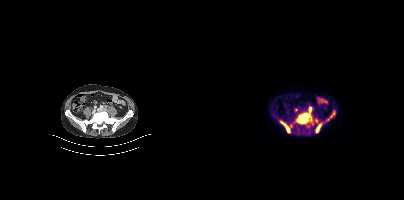
Coordinates are pixels of the whole 404×200 image, on the PET (right) panel. (showing 4 of 6 foci) PSMA-avid tumor lesion bounding boxes (x0, y0)-(x1, y1): (296, 113)-(311, 123) | (280, 121)-(289, 132) | (316, 124)-(321, 132) | (309, 107)-(311, 111).